Left: CT. Right: PSMA PET, same axial level, 18F-PSMA tracer.
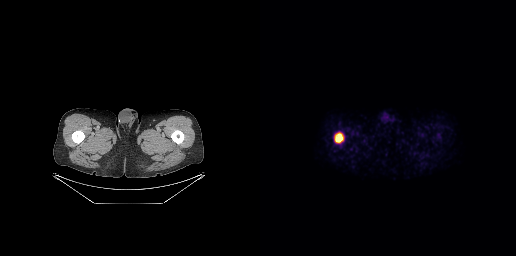
Coordinates are pixels of the whole 516×256 image, on the PET (right) panel. PSMA-avid tumor lesion bounding box (x0,y0,x1,y1): [334,132,343,142].